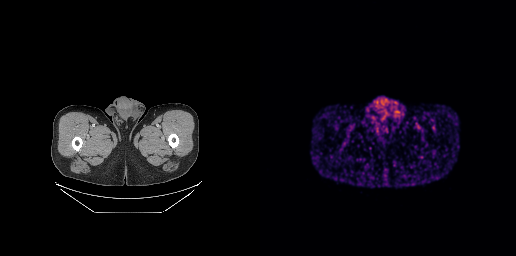
Negative for PSMA-avid disease on this slice. Paired axial CT (left) and PSMA PET (right), [68Ga]Ga-PSMA-11 tracer. Acquired on GE Discovery 690. Slice position z = -853 mm. PET matrix 256×256, 2.7 mm in-plane voxel size.